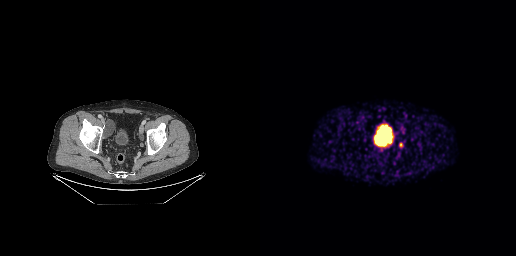
Coordinates are pixels of the whole 516×256 image, on the PET (right) panel. PSMA-avid tumor lesion bounding box (x0,y0,x1,y1): [399,142,403,148]. Paired axial CT (left) and PSMA PET (right), [68Ga]Ga-PSMA-11 tracer.